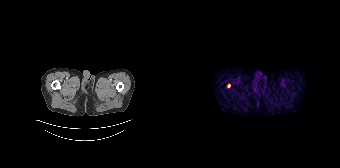
Left: CT. Right: PSMA PET, same axial level, 68Ga-PSMA tracer. Slice position z = -1034 mm. PET matrix 168×168, 4.1 mm in-plane voxel size. Coordinates are pixels of the whole 340×168 image, on the PET (right) panel. Small PSMA-avid focus (2 to 4 PET voxels across) near (center x, center y): (229, 85).